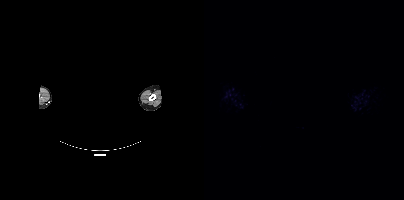
The head region is masked for de-identification.
No tumor lesions annotated on this slice.